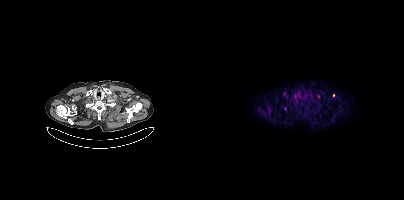
Coordinates are pixels of the whole 404×200 image, on the PET (right) panel. (showing 1 of 4 foci) Small PSMA-avid focus (2 to 4 PET voxels across) near (center x, center y): (333, 95).
modality: PSMA PET/CT | tracer: 18F | view: axial